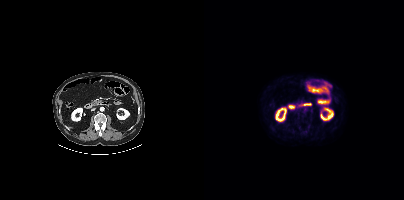
{"modality":"PSMA PET/CT","view":"axial","tracer":"18F-PSMA","image_size":[404,200],"boxes_on":"pet_panel","coord_format":"x0,y0,x1,y1","psma_avid_lesions":false}